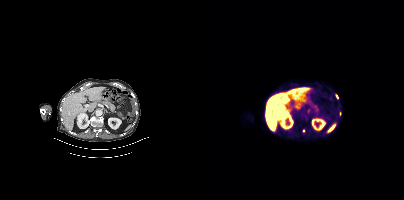
{"modality":"PSMA PET/CT","view":"axial","tracer":"[18F]PSMA-1007","image_size":[404,200],"boxes_on":"pet_panel","coord_format":"x0,y0,x1,y1","lesion_bboxes":[[335,94,338,99]],"small_foci_centers":[[303,130],[340,113]]}